modality: PSMA PET/CT | tracer: [18F]PSMA-1007 | view: axial | PET matrix: 200×200
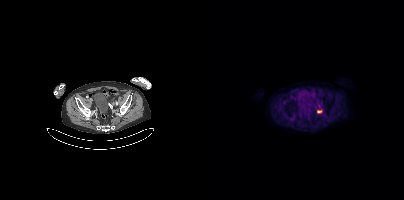
Coordinates are pixels of the whole 404×200 image, on the PET (right) panel. (showing 1 of 2 foci) PSMA-avid tumor lesion bounding box (x1, y1, x2, y2): x1=317 y1=110 x2=321 y2=113.